- Left: CT. Right: PSMA PET, same axial level, 18F tracer
- acquired on Siemens Biograph mCT Flow 20
- slice 235 of 417
- PET matrix 200×200, 4.1 mm in-plane voxel size
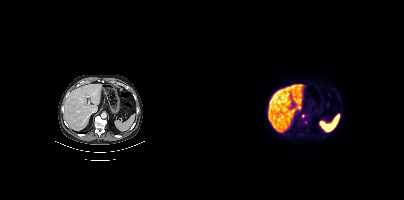
Findings: Coordinates are pixels of the whole 404×200 image, on the PET (right) panel. Small PSMA-avid focus (2 to 4 PET voxels across) near (center x, center y): (302, 115).